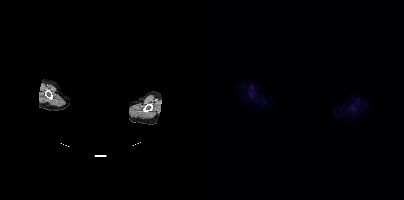
Any black rectangle over the head is a privacy mask, not anatomy.
Negative for PSMA-avid disease on this slice.